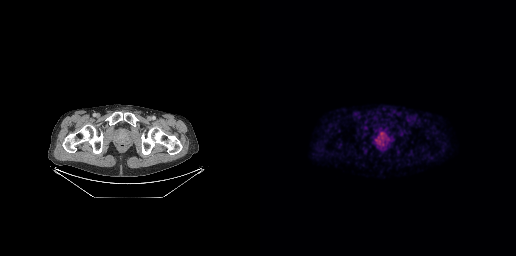
Coordinates are pixels of the whole 516×256 image, on the PET (right) panel. PSMA-avid tumor lesion bounding box (x1, y1, x2, y2): x1=375 y1=132 x2=389 y2=146.